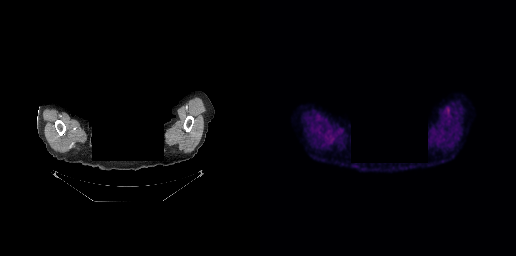
Technique: Left: CT. Right: PSMA PET, same axial level, 18F-PSMA tracer. slice position z = -239 mm.
Note: Facial anatomy redacted by setting a rectangular region of the head to black.
Findings: Negative for PSMA-avid disease on this slice.